- Two-panel axial: CT | PSMA PET, [68Ga]Ga-PSMA-11 tracer
- slice 77 of 263
- PET matrix 256×256, 2.7 mm in-plane voxel size
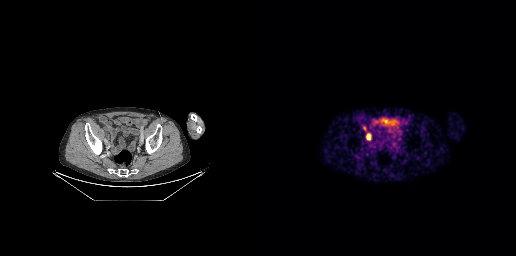
Findings: Coordinates are pixels of the whole 516×256 image, on the PET (right) panel. PSMA-avid tumor lesion bounding box (x1, y1, x2, y2): x1=366 y1=134 x2=370 y2=139.